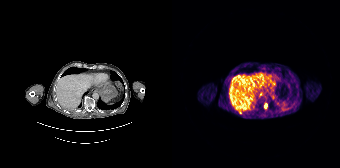
Coordinates are pixels of the whole 340×168 image, on the PET (right) panel. PSMA-avid tumor lesion bounding box (x1, y1, x2, y2): x1=264 y1=104 x2=266 y2=108. Small PSMA-avid focus (2 to 4 PET voxels across) near (center x, center y): (240, 112).